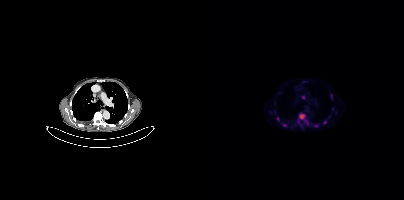
Two-panel axial: CT | PSMA PET, [18F]PSMA-1007 tracer. Slice 248 of 354. PET matrix 200×200, 4.1 mm in-plane voxel size.
Coordinates are pixels of the whole 404×200 image, on the PET (right) panel. PSMA-avid tumor lesion bounding boxes (partial; 2 more foci not listed):
| # | x0 | y0 | x1 | y1 |
|---|---|---|---|---|
| 1 | 299 | 113 | 305 | 119 |
Small PSMA-avid foci (2 to 4 PET voxels across) near (center x, center y): (303, 97); (325, 122); (277, 118); (284, 125); (316, 125).